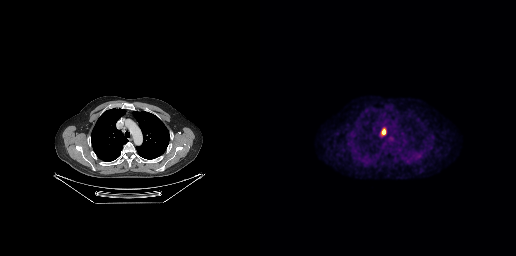
Coordinates are pixels of the whole 516×256 image, on the PET (right) panel. PSMA-avid tumor lesion bounding box (x0,y0,x1,y1): [382,129,385,134].
modality: PSMA PET/CT | tracer: 18F | view: axial | PET matrix: 256×256